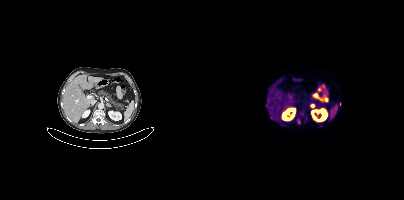
Two-panel axial: CT | PSMA PET, [68Ga]Ga-PSMA-11 tracer. Slice 214 of 411. PET matrix 200×200, 4.1 mm in-plane voxel size. Coordinates are pixels of the whole 404×200 image, on the PET (right) panel. (showing 3 of 4 foci) PSMA-avid tumor lesion bounding box (x0, y0)-(x1, y1): (297, 119)-(300, 123). Small PSMA-avid foci (2 to 4 PET voxels across) near (center x, center y): (271, 117); (305, 120).